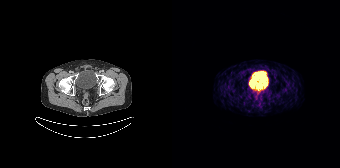
modality: PSMA PET/CT | tracer: [68Ga]Ga-PSMA-11 | view: axial | PET matrix: 168×168
This slice has no annotated PSMA-avid lesion.